modality: PSMA PET/CT | tracer: 18F-PSMA | view: axial
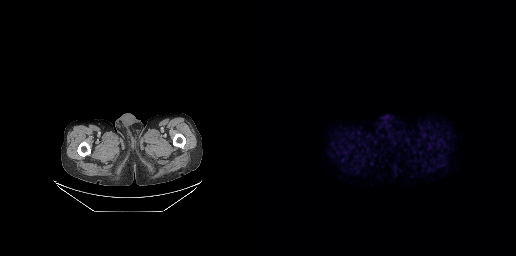
Negative for PSMA-avid disease on this slice.